The head region is masked for de-identification.
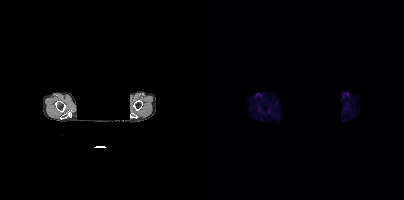
No PSMA-avid tumor lesions on this slice.